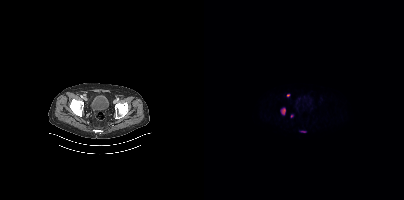
{"image_size":[404,200],"boxes_on":"pet_panel","coord_format":"x0,y0,x1,y1","lesion_bboxes":[[281,108,285,113],[300,131,305,132]],"small_foci_centers":[[288,95],[292,116]],"modality":"PSMA PET/CT","view":"axial","tracer":"18F-PSMA"}